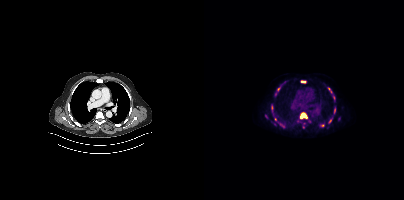
Technique: Paired axial CT (left) and PSMA PET (right), 18F tracer. slice position z = -1032 mm.
Findings: Coordinates are pixels of the whole 404×200 image, on the PET (right) panel. (showing 12 of 14 foci) PSMA-avid tumor lesion bounding boxes (x0, y0)-(x1, y1): (300, 113)-(306, 118) | (334, 107)-(335, 113) | (301, 81)-(305, 82). Small PSMA-avid foci (2 to 4 PET voxels across) near (center x, center y): (329, 89) | (333, 97) | (303, 127) | (266, 116) | (275, 119) | (330, 121) | (331, 92) | (278, 89) | (271, 105).